Paired axial CT (left) and PSMA PET (right), 18F tracer. Acquired on Siemens Biograph mCT Flow 20. Slice 40 of 401.
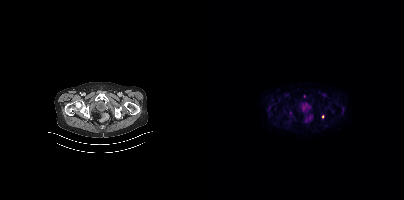
Coordinates are pixels of the whole 404×200 image, on the PET (right) panel. Small PSMA-avid focus (2 to 4 PET voxels across) near (center x, center y): (322, 116).